- Two-panel axial: CT | PSMA PET, [18F]PSMA-1007 tracer
- PET matrix 200×200, 4.1 mm in-plane voxel size
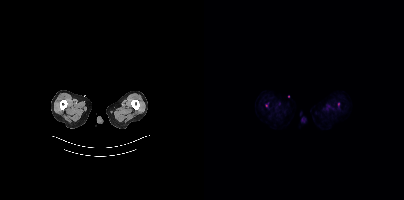
Findings: Coordinates are pixels of the whole 404×200 image, on the PET (right) panel. Small PSMA-avid foci (2 to 4 PET voxels across) near (center x, center y): (266, 105) (338, 103).